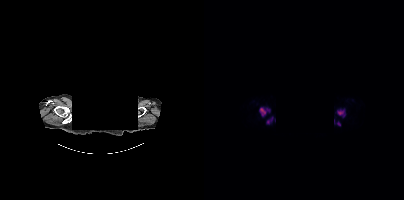
Coordinates are pixels of the whole 404×200 image, on the PET (right) panel. PSMA-avid tumor lesion bounding boxes (partial; 1 more focus not listed):
| # | x0 | y0 | x1 | y1 |
|---|---|---|---|---|
| 1 | 259 | 107 | 270 | 116 |
| 2 | 337 | 109 | 345 | 117 |
| 3 | 266 | 116 | 273 | 124 |
Small PSMA-avid focus (2 to 4 PET voxels across) near (center x, center y): (338, 123).
Paired axial CT (left) and PSMA PET (right), 18F-PSMA tracer. PET matrix 200×200, 4.1 mm in-plane voxel size. The face region was removed for patient privacy by blanking a rectangle over the head.